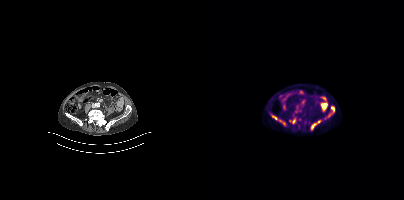
{"modality":"PSMA PET/CT","view":"axial","tracer":"18F-PSMA","image_size":[404,200],"boxes_on":"pet_panel","coord_format":"x0,y0,x1,y1","partial":true,"lesion_bboxes":[[272,115,277,119]]}